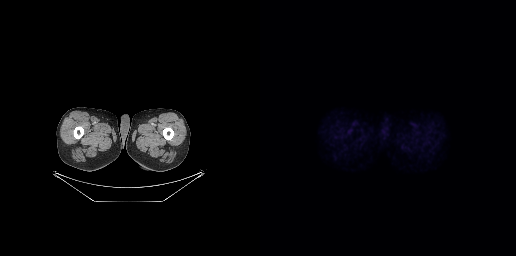
Negative for PSMA-avid disease on this slice. Left: CT. Right: PSMA PET, same axial level, 18F tracer. Slice position z = -760 mm.